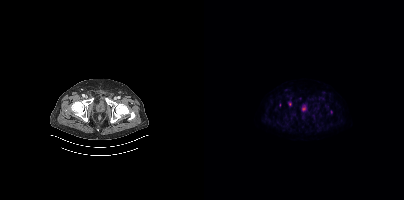
{"modality":"PSMA PET/CT","view":"axial","tracer":"[18F]PSMA-1007","image_size":[404,200],"boxes_on":"pet_panel","coord_format":"x0,y0,x1,y1","partial":true,"lesion_bboxes":[]}